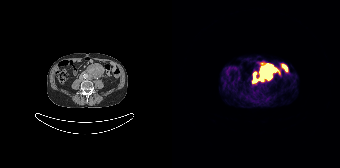
- Two-panel axial: CT | PSMA PET, 68Ga-PSMA tracer
- slice 61 of 165
Findings: Coordinates are pixels of the whole 340×168 image, on the PET (right) panel. PSMA-avid tumor lesion bounding boxes (x0,y0,x1,y1): [260,65,276,78] [259,75,262,80] [253,77,256,81]. Small PSMA-avid focus (2 to 4 PET voxels across) near (center x, center y): (254, 74).